- Two-panel axial: CT | PSMA PET, [18F]PSMA-1007 tracer
- acquired on Siemens Biograph mCT Flow 20
- slice 200 of 377
- PET matrix 200×200, 4.1 mm in-plane voxel size
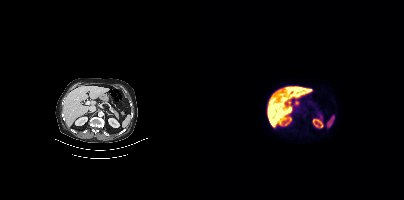
Findings: No tumor lesions annotated on this slice.